- Paired axial CT (left) and PSMA PET (right), 18F tracer
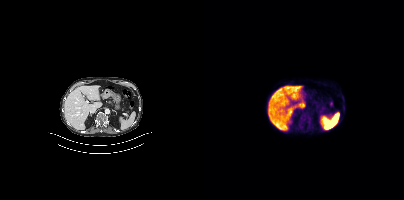
Findings: Coordinates are pixels of the whole 404×200 image, on the PET (right) panel. PSMA-avid tumor lesion bounding box (x0,y0,x1,y1): [305,116,311,122].